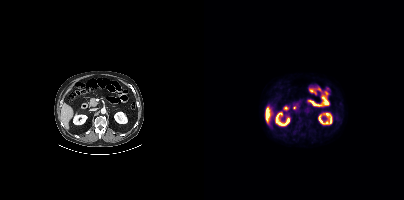
Findings: Negative for PSMA-avid disease on this slice.
- Paired axial CT (left) and PSMA PET (right), 18F tracer
- acquired on Siemens Biograph mCT Flow 20
- slice 208 of 435
- PET matrix 200×200, 4.1 mm in-plane voxel size